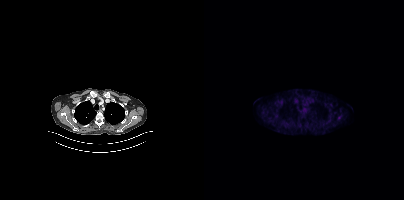
{"modality":"PSMA PET/CT","view":"axial","tracer":"18F-PSMA","image_size":[404,200],"boxes_on":"pet_panel","coord_format":"x0,y0,x1,y1","lesion_bboxes":[],"small_foci_centers":[[339,117]]}